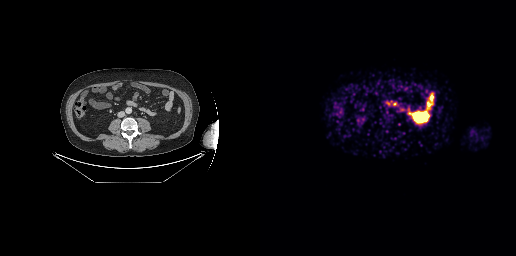
No PSMA-avid tumor lesions on this slice.